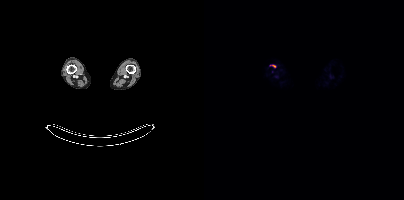
Coordinates are pixels of the whole 404×200 image, on the PET (right) panel. (showing 1 of 2 foci) Small PSMA-avid focus (2 to 4 PET voxels across) near (center x, center y): (273, 66).
modality: PSMA PET/CT | tracer: 18F-PSMA | view: axial | PET matrix: 200×200